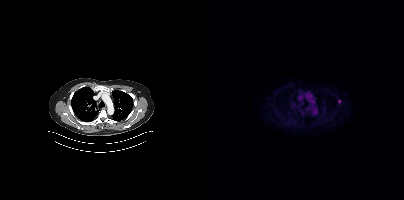
Paired axial CT (left) and PSMA PET (right), 18F tracer. Slice position z = -1009 mm. Coordinates are pixels of the whole 404×200 image, on the PET (right) panel. Small PSMA-avid focus (2 to 4 PET voxels across) near (center x, center y): (339, 101).